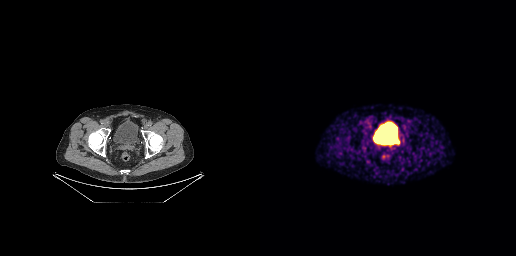
Coordinates are pixels of the whole 516×256 image, on the PET (right) panel. PSMA-avid tumor lesion bounding box (x1, y1, x2, y2): x1=396 y1=139 x2=399 y2=144.
modality: PSMA PET/CT | tracer: 68Ga-PSMA | view: axial